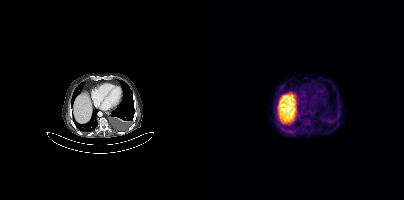
Paired axial CT (left) and PSMA PET (right), [18F]PSMA-1007 tracer. PET matrix 200×200, 4.1 mm in-plane voxel size. This slice has no annotated PSMA-avid lesion.